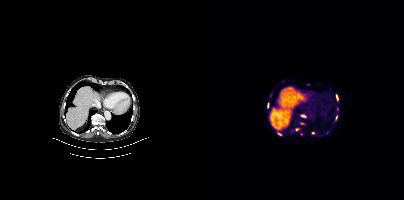
Left: CT. Right: PSMA PET, same axial level, 68Ga tracer. Slice position z = -1200 mm.
Coordinates are pixels of the whole 404×200 image, on the PET (right) panel. PSMA-avid tumor lesion bounding boxes (partial; 2 more foci not listed):
| # | x0 | y0 | x1 | y1 |
|---|---|---|---|---|
| 1 | 301 | 114 | 305 | 117 |
| 2 | 295 | 128 | 299 | 130 |
| 3 | 277 | 133 | 281 | 135 |
| 4 | 336 | 95 | 337 | 99 |
Small PSMA-avid foci (2 to 4 PET voxels across) near (center x, center y): (313, 133); (308, 84); (267, 104); (336, 117); (302, 123); (327, 132).